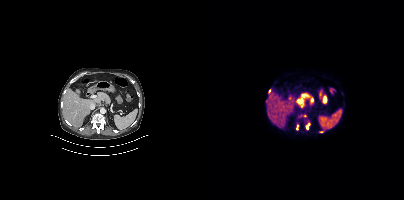
Findings: Coordinates are pixels of the whole 404×200 image, on the PET (right) panel. (showing 2 of 3 foci) PSMA-avid tumor lesion bounding boxes (x0, y0)-(x1, y1): (306, 123)-(309, 129) / (296, 125)-(298, 129).
- Two-panel axial: CT | PSMA PET, 18F-PSMA tracer
- slice position z = -1283 mm
- PET matrix 200×200, 4.1 mm in-plane voxel size